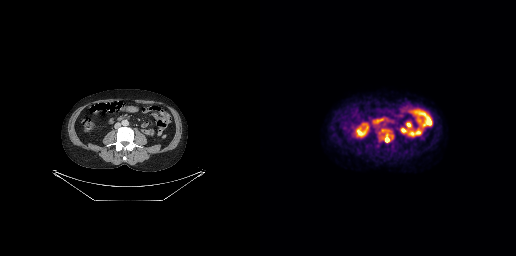
Paired axial CT (left) and PSMA PET (right), 18F-PSMA tracer. Slice 134 of 299. PET matrix 256×256, 2.7 mm in-plane voxel size. Coordinates are pixels of the whole 516×256 image, on the PET (right) panel. (showing 1 of 2 foci) PSMA-avid tumor lesion bounding box (x1, y1, x2, y2): x1=385 y1=137 x2=389 y2=142.